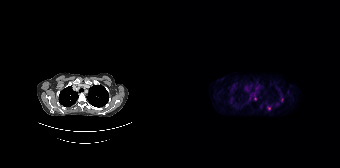
- Left: CT. Right: PSMA PET, same axial level, [18F]PSMA-1007 tracer
- slice position z = -1100 mm
- PET matrix 168×168, 4.1 mm in-plane voxel size
Findings: Coordinates are pixels of the whole 340×168 image, on the PET (right) panel. PSMA-avid tumor lesion bounding box (x0,y0,x1,y1): [281,97,283,101]. Small PSMA-avid foci (2 to 4 PET voxels across) near (center x, center y): (268, 108) (255, 98).